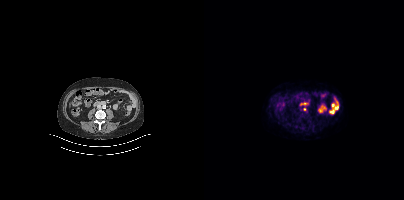
Coordinates are pixels of the whole 404×200 image, on the PET (right) panel. Small PSMA-avid focus (2 to 4 PET voxels across) near (center x, center y): (304, 109). Paired axial CT (left) and PSMA PET (right), [18F]PSMA-1007 tracer.